Paired axial CT (left) and PSMA PET (right), 68Ga-PSMA tracer. Acquired on Siemens Biograph 64-4R TruePoint. Slice 158 of 195. PET matrix 168×168, 4.1 mm in-plane voxel size.
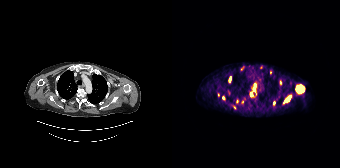
Coordinates are pixels of the whole 340×168 image, on the PET (right) panel. PSMA-avid tumor lesion bounding boxes (partial; 3 more foci not listed):
| # | x0 | y0 | x1 | y1 |
|---|---|---|---|---|
| 1 | 296 | 85 | 304 | 92 |
| 2 | 250 | 92 | 252 | 96 |
| 3 | 229 | 77 | 231 | 81 |
Small PSMA-avid foci (2 to 4 PET voxels across) near (center x, center y): (270, 72); (288, 98); (255, 84); (234, 107); (273, 103); (280, 81); (285, 100).